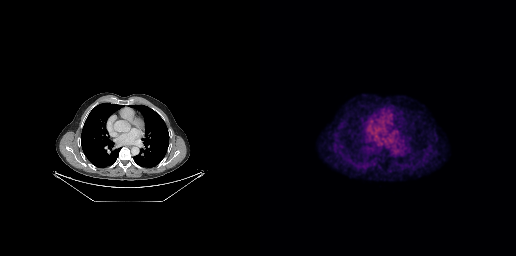
Negative for PSMA-avid disease on this slice.